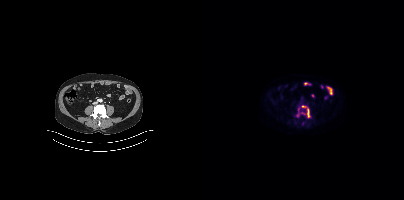
Findings: Coordinates are pixels of the whole 404×200 image, on the PET (right) panel. PSMA-avid tumor lesion bounding box (x0, y0)-(x1, y1): (301, 105)-(310, 117). Small PSMA-avid foci (2 to 4 PET voxels across) near (center x, center y): (297, 115); (298, 109).
Technique: Paired axial CT (left) and PSMA PET (right), 18F-PSMA tracer. acquired on Siemens Biograph mCT Flow 20. slice 149 of 395. PET matrix 200×200, 4.1 mm in-plane voxel size.